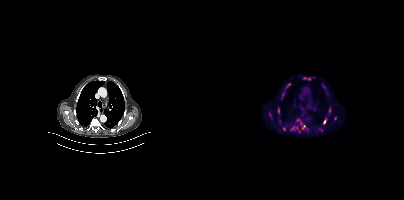
Coordinates are pixels of the whole 404×200 image, on the PET (right) panel. PSMA-avid tumor lesion bounding boxes:
| # | x0 | y0 | x1 | y1 |
|---|---|---|---|---|
| 1 | 296 | 119 | 308 | 130 |
| 2 | 291 | 125 | 300 | 132 |
| 3 | 268 | 112 | 272 | 119 |
| 4 | 286 | 83 | 291 | 87 |
| 5 | 323 | 117 | 327 | 124 |
| 6 | 278 | 107 | 279 | 114 |
| 7 | 329 | 107 | 330 | 113 |
Small PSMA-avid foci (2 to 4 PET voxels across) near (center x, center y): (304, 78); (309, 79).
Two-panel axial: CT | PSMA PET, [18F]PSMA-1007 tracer. Acquired on Siemens Biograph mCT Flow 20. PET matrix 200×200, 4.1 mm in-plane voxel size.